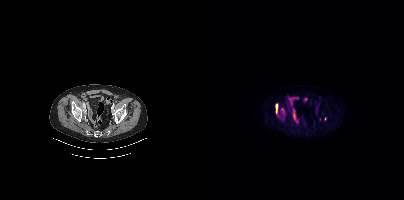
Coordinates are pixels of the whole 404×200 image, on the PET (right) panel. PSMA-avid tumor lesion bounding box (x0, y0)-(x1, y1): (276, 104)-(277, 112).